Paired axial CT (left) and PSMA PET (right), 68Ga-PSMA tracer. Acquired on Siemens Biograph 64-4R TruePoint. Slice position z = -959 mm. PET matrix 168×168, 4.1 mm in-plane voxel size.
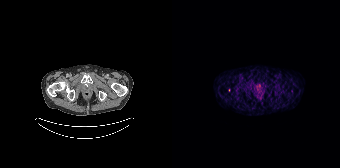
Coordinates are pixels of the whole 340×168 image, on the PET (right) panel. Small PSMA-avid focus (2 to 4 PET voxels across) near (center x, center y): (229, 90).